Left: CT. Right: PSMA PET, same axial level, [18F]PSMA-1007 tracer. Acquired on Siemens Biograph mCT Flow 20. Slice position z = -1544 mm.
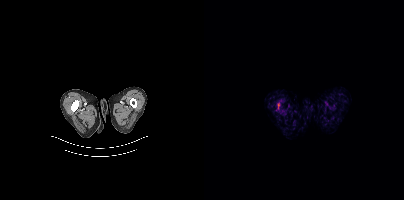
Coordinates are pixels of the whole 404×200 image, on the PET (right) panel. PSMA-avid tumor lesion bounding box (x1, y1, x2, y2): x1=277 y1=102 x2=280 y2=109.